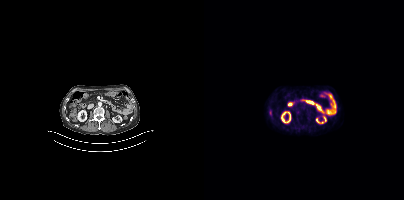
Coordinates are pixels of the whole 404×200 image, on the PET (right) panel. Small PSMA-avid focus (2 to 4 PET voxels across) near (center x, center y): (298, 112). Left: CT. Right: PSMA PET, same axial level, 18F tracer.